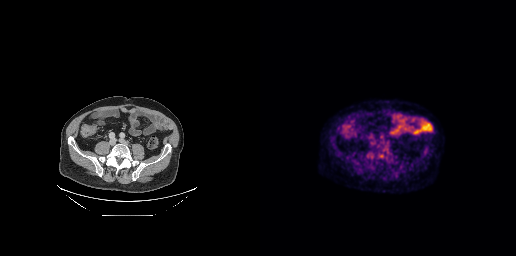
Findings: Coordinates are pixels of the whole 516×256 image, on the PET (right) panel. Small PSMA-avid focus (2 to 4 PET voxels across) near (center x, center y): (380, 155).
Technique: Left: CT. Right: PSMA PET, same axial level, 18F-PSMA tracer. slice position z = -609 mm. PET matrix 256×256, 2.7 mm in-plane voxel size.